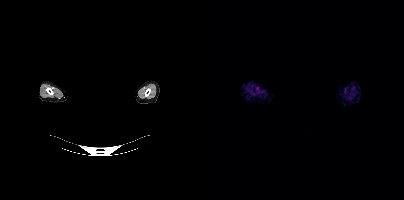
Technique: Left: CT. Right: PSMA PET, same axial level, 18F tracer. acquired on Siemens Biograph mCT Flow 20.
Note: A rectangular block over the head has been blanked out for de-identification.
Findings: No tumor lesions annotated on this slice.